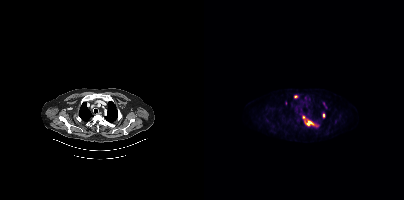
{"modality":"PSMA PET/CT","view":"axial","tracer":"[18F]PSMA-1007","image_size":[404,200],"boxes_on":"pet_panel","coord_format":"x0,y0,x1,y1","partial":true,"lesion_bboxes":[[302,116,318,126],[323,102,327,108]],"small_foci_centers":[[295,96],[323,115]]}